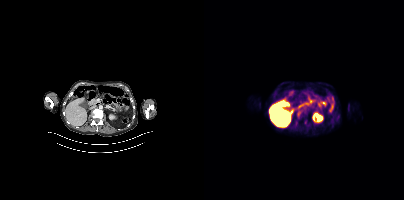
Coordinates are pixels of the whole 404×200 image, on the PET (right) panel. PSMA-avid tumor lesion bounding box (x0,y0,x1,y1): [297,112,300,116].